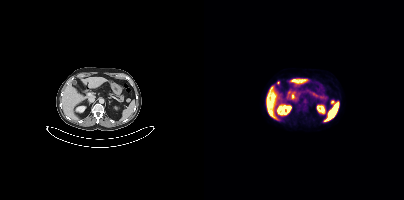
Coordinates are pixels of the whole 404×200 image, on the PET (right) panel. PSMA-avid tumor lesion bounding boxes:
| # | x0 | y0 | x1 | y1 |
|---|---|---|---|---|
| 1 | 331 | 100 | 335 | 104 |
Two-panel axial: CT | PSMA PET, 18F tracer.